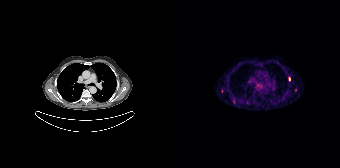
Findings: Coordinates are pixels of the whole 340×168 image, on the PET (right) panel. (showing 1 of 2 foci) Small PSMA-avid focus (2 to 4 PET voxels across) near (center x, center y): (221, 91).
- Paired axial CT (left) and PSMA PET (right), [68Ga]Ga-PSMA-11 tracer
- acquired on Siemens Biograph 64-4R TruePoint
- PET matrix 168×168, 4.1 mm in-plane voxel size